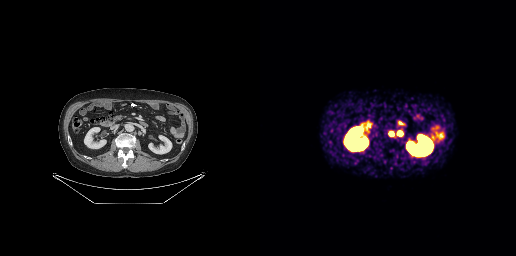
Coordinates are pixels of the whole 516×256 image, on the PET (right) panel. Small PSMA-avid foci (2 to 4 PET voxels across) near (center x, center y): (390, 133) (399, 133).
modality: PSMA PET/CT | tracer: [68Ga]Ga-PSMA-11 | view: axial | PET matrix: 256×256